modality: PSMA PET/CT | tracer: 68Ga | view: axial
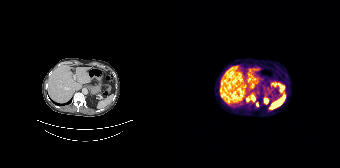
Coordinates are pixels of the whole 340×168 image, on the PET (right) panel. PSMA-avid tumor lesion bounding box (x0, y0)-(x1, y1): (251, 95)-(255, 101). Small PSMA-avid foci (2 to 4 PET voxels across) near (center x, center y): (247, 99) / (257, 104).